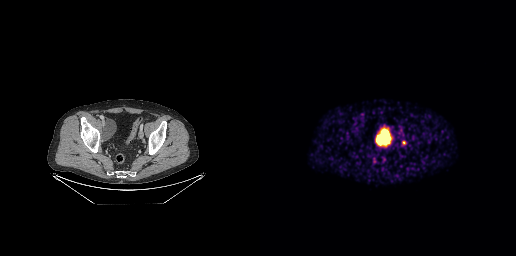
Only PSMA-avid lesion pieces thinner than 2 PET voxels on this slice (not listed).